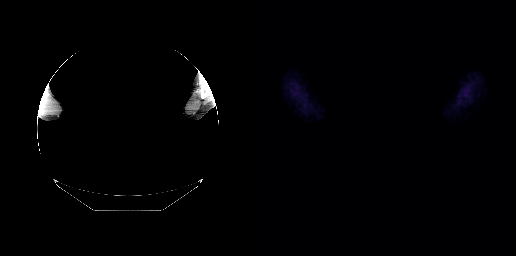
This slice has no annotated PSMA-avid lesion.
deidentification: head region blacked out before release | modality: PSMA PET/CT | tracer: 18F | view: axial